Technique: Left: CT. Right: PSMA PET, same axial level, 18F tracer. acquired on Siemens Biograph mCT Flow 20. slice position z = -502 mm.
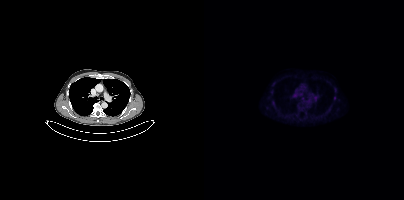
Findings: Coordinates are pixels of the whole 404×200 image, on the PET (right) panel. Small PSMA-avid foci (2 to 4 PET voxels across) near (center x, center y): (300, 93) / (302, 97).